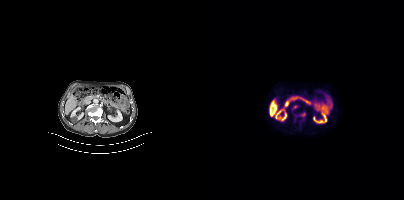
Coordinates are pixels of the whole 404×200 image, on the PET (right) panel. Small PSMA-avid foci (2 to 4 PET voxels across) near (center x, center y): (295, 107) (303, 114).